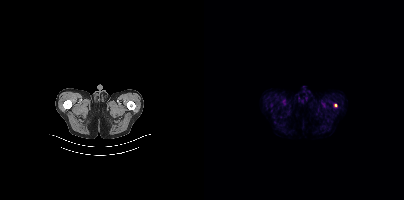
{"modality":"PSMA PET/CT","view":"axial","tracer":"18F","image_size":[404,200],"boxes_on":"pet_panel","coord_format":"x0,y0,x1,y1","lesion_bboxes":[],"small_foci_centers":[[335,105]]}